Left: CT. Right: PSMA PET, same axial level, [18F]PSMA-1007 tracer.
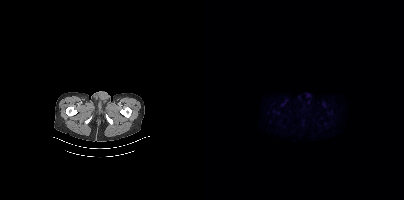
No PSMA-avid tumor lesions on this slice.